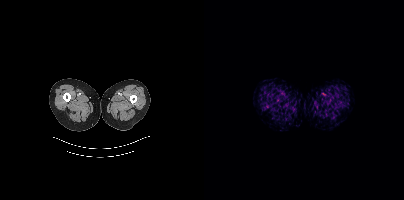
No tumor lesions annotated on this slice. Paired axial CT (left) and PSMA PET (right), 18F tracer. Acquired on Siemens Biograph mCT Flow 20. Slice 7 of 438.